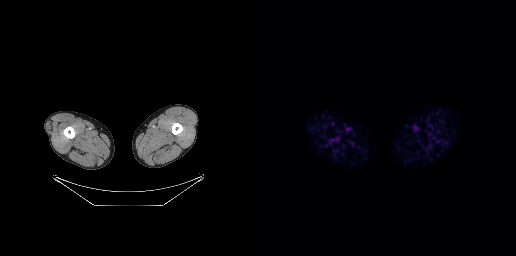
{"image_size":[516,256],"boxes_on":"pet_panel","coord_format":"x0,y0,x1,y1","psma_avid_lesions":false,"modality":"PSMA PET/CT","view":"axial","tracer":"18F-PSMA"}